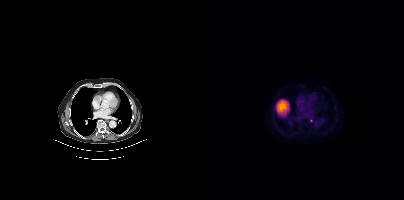
{"image_size":[404,200],"boxes_on":"pet_panel","coord_format":"x0,y0,x1,y1","lesion_bboxes":[],"small_foci_centers":[[311,120]],"modality":"PSMA PET/CT","view":"axial","tracer":"18F"}